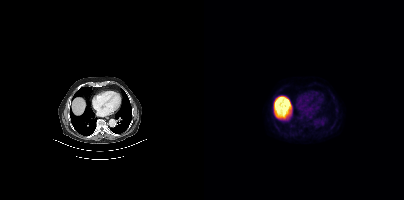
Negative for PSMA-avid disease on this slice. Two-panel axial: CT | PSMA PET, [18F]PSMA-1007 tracer. Acquired on Siemens Biograph mCT Flow 20. Slice 240 of 383.